Paired axial CT (left) and PSMA PET (right), 18F-PSMA tracer. Acquired on Siemens Biograph mCT Flow 20. PET matrix 200×200, 4.1 mm in-plane voxel size.
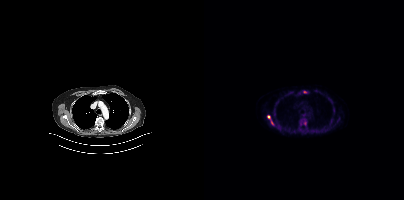
Coordinates are pixels of the whole 404×200 image, on the PET (right) panel. PSMA-avid tumor lesion bounding boxes (partial; 1 more focus not listed):
| # | x0 | y0 | x1 | y1 |
|---|---|---|---|---|
| 1 | 267 | 116 | 274 | 125 |
| 2 | 304 | 121 | 306 | 125 |
Small PSMA-avid foci (2 to 4 PET voxels across) near (center x, center y): (304, 92); (327, 128).